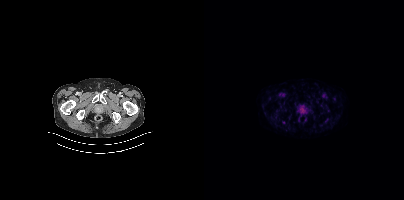
{"modality":"PSMA PET/CT","view":"axial","tracer":"18F-PSMA","image_size":[404,200],"boxes_on":"pet_panel","coord_format":"x0,y0,x1,y1","psma_avid_lesions":false}